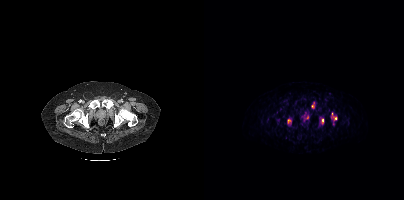
Coordinates are pixels of the whole 404×200 image, on the PET (right) panel. (showing 4 of 5 foci) PSMA-avid tumor lesion bounding box (x0,y0,x1,y1): [321,119,324,124]. Small PSMA-avid foci (2 to 4 PET voxels across) near (center x, center y): (313, 105), (335, 118), (288, 121).